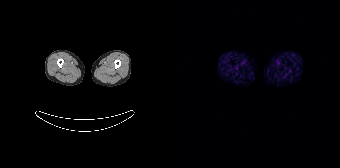
Two-panel axial: CT | PSMA PET, 68Ga tracer. PET matrix 168×168, 4.1 mm in-plane voxel size. No tumor lesions annotated on this slice.